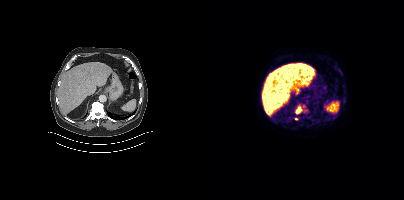
- Left: CT. Right: PSMA PET, same axial level, 18F tracer
- acquired on Siemens Biograph mCT Flow 20
- slice 252 of 454
- PET matrix 200×200, 4.1 mm in-plane voxel size
Findings: Coordinates are pixels of the whole 404×200 image, on the PET (right) panel. PSMA-avid tumor lesion bounding box (x1, y1, x2, y2): x1=297 y1=105 x2=307 y2=112. Small PSMA-avid focus (2 to 4 PET voxels across) near (center x, center y): (296, 118).